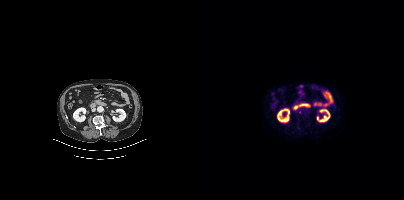
Technique: Two-panel axial: CT | PSMA PET, 18F-PSMA tracer. acquired on Siemens Biograph mCT Flow 20. slice 165 of 383.
Findings: Coordinates are pixels of the whole 404×200 image, on the PET (right) panel. Small PSMA-avid focus (2 to 4 PET voxels across) near (center x, center y): (299, 111).